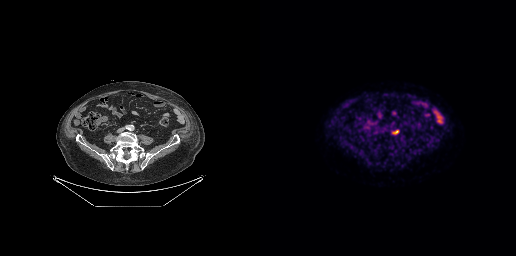
- Two-panel axial: CT | PSMA PET, [18F]PSMA-1007 tracer
- acquired on GE Discovery 690
- PET matrix 256×256, 2.7 mm in-plane voxel size
Findings: Coordinates are pixels of the whole 516×256 image, on the PET (right) panel. PSMA-avid tumor lesion bounding box (x0, y0)-(x1, y1): (392, 129)-(399, 134).